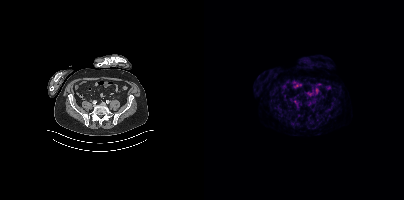
Technique: Two-panel axial: CT | PSMA PET, [68Ga]Ga-PSMA-11 tracer. acquired on Siemens Biograph mCT Flow 20. PET matrix 200×200, 4.1 mm in-plane voxel size.
Findings: No tumor lesions annotated on this slice.